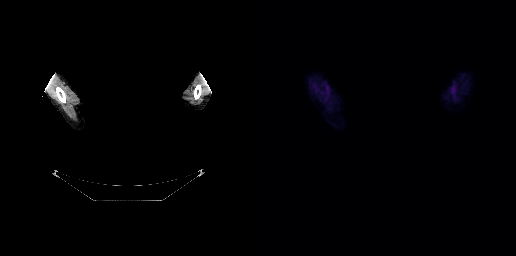
- privacy masking over the head, with the pixels inside a rectangle set to black
- Left: CT. Right: PSMA PET, same axial level, [18F]PSMA-1007 tracer
- PET matrix 256×256, 2.7 mm in-plane voxel size
Findings: This slice has no annotated PSMA-avid lesion.